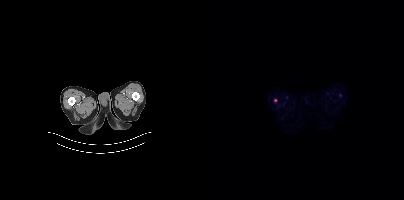
Findings: Only PSMA-avid lesion pieces thinner than 2 PET voxels on this slice (not listed).
Technique: Paired axial CT (left) and PSMA PET (right), 18F tracer. PET matrix 200×200, 4.1 mm in-plane voxel size.